- Left: CT. Right: PSMA PET, same axial level, 68Ga tracer
- slice 331 of 409
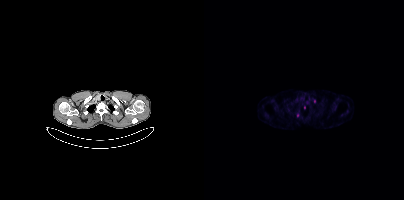
Findings: Coordinates are pixels of the whole 404×200 image, on the PET (right) panel. Small PSMA-avid foci (2 to 4 PET voxels across) near (center x, center y): (304, 107), (297, 115).